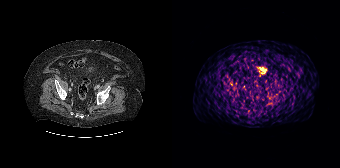
- Two-panel axial: CT | PSMA PET, 68Ga-PSMA tracer
- acquired on Siemens Biograph 64-4R TruePoint
- slice position z = -1534 mm
- PET matrix 168×168, 4.1 mm in-plane voxel size
Findings: This slice has no annotated PSMA-avid lesion.